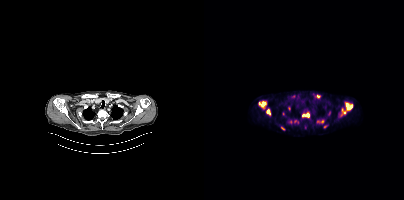
Two-panel axial: CT | PSMA PET, 18F tracer. Acquired on Siemens Biograph mCT Flow 20. Slice position z = -938 mm. PET matrix 200×200, 4.1 mm in-plane voxel size.
Coordinates are pixels of the whole 404×200 image, on the PET (right) panel. PSMA-avid tumor lesion bounding boxes (partial; 2 more foci not listed):
| # | x0 | y0 | x1 | y1 |
|---|---|---|---|---|
| 1 | 340 | 102 | 352 | 116 |
| 2 | 259 | 101 | 266 | 107 |
| 3 | 302 | 113 | 309 | 117 |
| 4 | 317 | 120 | 324 | 123 |
| 5 | 266 | 109 | 270 | 115 |
| 6 | 294 | 120 | 298 | 123 |
| 7 | 281 | 126 | 284 | 130 |
| 8 | 288 | 106 | 290 | 110 |
Small PSMA-avid foci (2 to 4 PET voxels across) near (center x, center y): (290, 121); (317, 96); (325, 126).